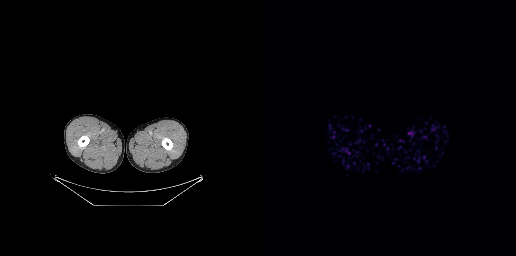
Findings: No tumor lesions annotated on this slice.
Technique: Paired axial CT (left) and PSMA PET (right), 68Ga-PSMA tracer. acquired on GE Discovery 690. PET matrix 256×256, 2.7 mm in-plane voxel size.